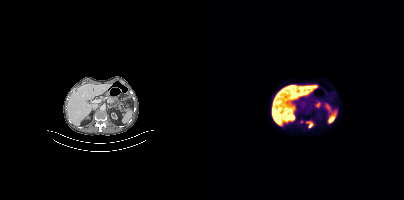
Technique: Two-panel axial: CT | PSMA PET, [18F]PSMA-1007 tracer.
Findings: Coordinates are pixels of the whole 404×200 image, on the PET (right) panel. PSMA-avid tumor lesion bounding box (x0, y0)-(x1, y1): (308, 121)-(312, 127). Small PSMA-avid focus (2 to 4 PET voxels across) near (center x, center y): (301, 121).